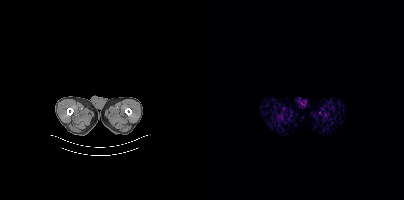
No tumor lesions annotated on this slice. Two-panel axial: CT | PSMA PET, [18F]PSMA-1007 tracer. Acquired on Siemens Biograph mCT Flow 20. Slice position z = -1107 mm. PET matrix 200×200, 4.1 mm in-plane voxel size.